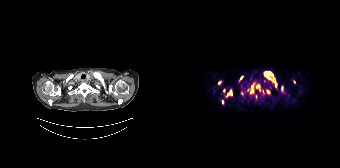
Left: CT. Right: PSMA PET, same axial level, [68Ga]Ga-PSMA-11 tracer. PET matrix 168×168, 4.1 mm in-plane voxel size. Coordinates are pixels of the whole 340×168 image, on the PET (right) panel. (showing 10 of 16 foci) PSMA-avid tumor lesion bounding boxes (x0, y0)-(x1, y1): (264, 71)-(272, 78); (250, 85)-(253, 93); (228, 90)-(232, 95); (274, 82)-(276, 86). Small PSMA-avid foci (2 to 4 PET voxels across) near (center x, center y): (241, 77); (268, 91); (294, 82); (264, 80); (219, 82); (222, 101).